modality: PSMA PET/CT | tracer: 68Ga | view: axial | redaction: rectangular block over head set to black
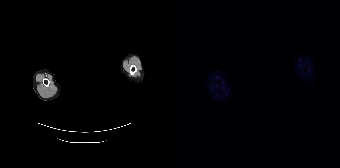
This slice has no annotated PSMA-avid lesion.